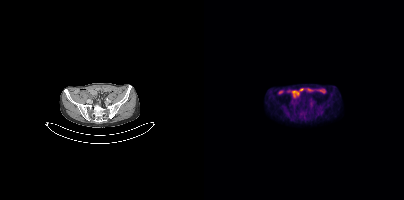
Two-panel axial: CT | PSMA PET, [18F]PSMA-1007 tracer. Acquired on Siemens Biograph mCT Flow 20. Slice 107 of 417. Negative for PSMA-avid disease on this slice.